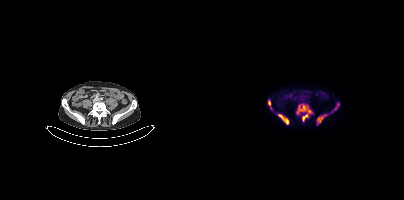
Coordinates are pixels of the whole 404×200 image, on the PET (right) panel. PSMA-avid tumor lesion bounding boxes (x1, y1, x2, y2): x1=296 y1=103 x2=312 y2=121; x1=277 y1=114 x2=288 y2=124; x1=317 y1=114 x2=326 y2=124; x1=268 y1=99 x2=271 y2=109; x1=334 y1=103 x2=339 y2=110.
modality: PSMA PET/CT | tracer: 18F | view: axial | PET matrix: 200×200